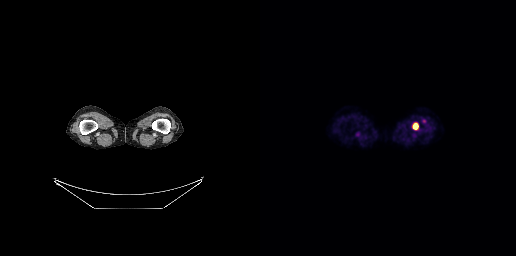
Technique: Paired axial CT (left) and PSMA PET (right), [18F]PSMA-1007 tracer. slice position z = -1314 mm.
Findings: Coordinates are pixels of the whole 516×256 image, on the PET (right) panel. PSMA-avid tumor lesion bounding box (x1, y1, x2, y2): x1=413 y1=123 x2=418 y2=129.